Two-panel axial: CT | PSMA PET, [68Ga]Ga-PSMA-11 tracer.
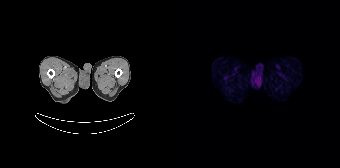
No tumor lesions annotated on this slice.